- Left: CT. Right: PSMA PET, same axial level, 18F tracer
- acquired on Siemens Biograph mCT Flow 20
- PET matrix 200×200, 4.1 mm in-plane voxel size
- the head region is masked for de-identification
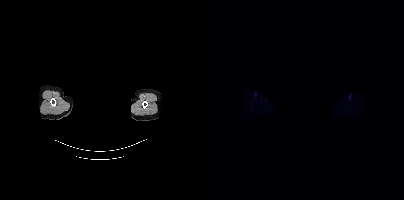
Findings: This slice has no annotated PSMA-avid lesion.